Technique: Two-panel axial: CT | PSMA PET, [18F]PSMA-1007 tracer. PET matrix 200×200, 4.1 mm in-plane voxel size.
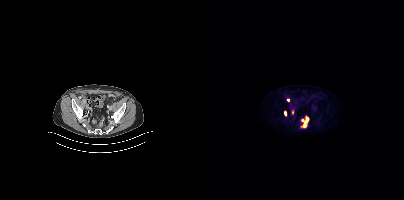
Findings: Coordinates are pixels of the whole 404×200 image, on the PET (right) panel. PSMA-avid tumor lesion bounding boxes (x0,y0,x1,y1): [301,116,309,127], [284,110,286,116], [292,110,293,114]. Small PSMA-avid focus (2 to 4 PET voxels across) near (center x, center y): (287, 99).